modality: PSMA PET/CT | tracer: 18F | view: axial
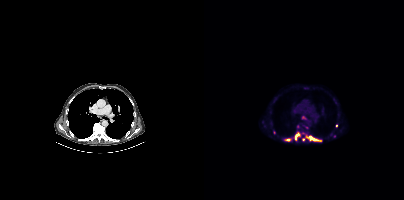
Coordinates are pixels of the whole 404×200 image, on the PET (right) panel. (showing 5 of 8 foci) PSMA-avid tumor lesion bounding boxes (x1, y1, x2, y2): x1=306 y1=135 x2=321 y2=141 / x1=295 y1=133 x2=300 y2=140 / x1=285 y1=139 x2=290 y2=141. Small PSMA-avid foci (2 to 4 PET voxels across) near (center x, center y): (336, 125) / (303, 139).